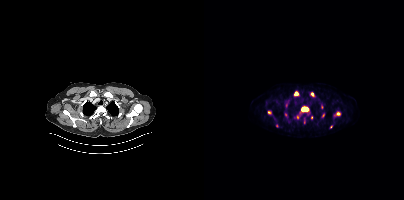
Coordinates are pixels of the whole 404×200 image, on the PET (right) panel. (showing 12 of 15 foci) PSMA-avid tumor lesion bounding boxes (x1, y1, x2, y2): x1=301 y1=107 x2=308 y2=111 | x1=294 y1=92 x2=298 y2=95. Small PSMA-avid foci (2 to 4 PET voxels across) near (center x, center y): (269, 112) | (338, 113) | (286, 104) | (312, 94) | (304, 121) | (297, 117) | (321, 107) | (311, 117) | (331, 126) | (285, 114).